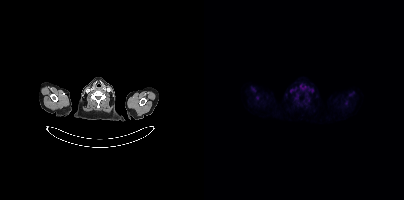
Negative for PSMA-avid disease on this slice.